- Two-panel axial: CT | PSMA PET, [18F]PSMA-1007 tracer
- PET matrix 200×200, 4.1 mm in-plane voxel size
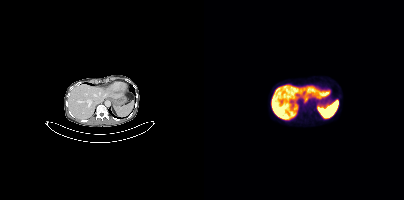
Findings: Negative for PSMA-avid disease on this slice.